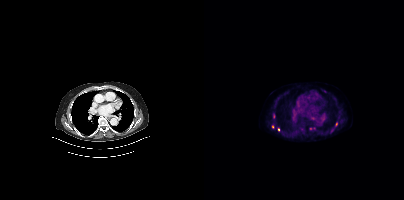
{"modality":"PSMA PET/CT","view":"axial","tracer":"18F","image_size":[404,200],"boxes_on":"pet_panel","coord_format":"x0,y0,x1,y1","partial":true,"lesion_bboxes":[[309,127,313,130],[273,114,275,118]],"small_foci_centers":[[272,126],[336,124],[278,129],[302,129]]}